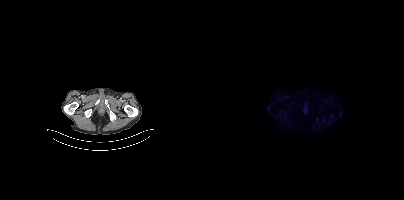
This slice has no annotated PSMA-avid lesion. Left: CT. Right: PSMA PET, same axial level, 18F-PSMA tracer. Acquired on Siemens Biograph mCT Flow 20. Slice position z = -42 mm. PET matrix 200×200, 4.1 mm in-plane voxel size.